- Left: CT. Right: PSMA PET, same axial level, 68Ga-PSMA tracer
- PET matrix 256×256, 2.7 mm in-plane voxel size
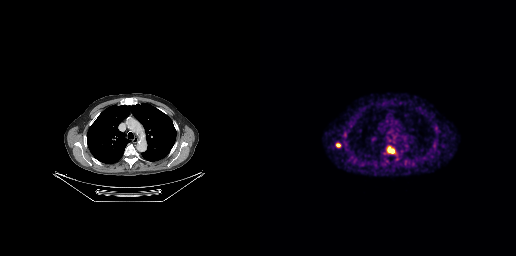
Findings: Coordinates are pixels of the whole 516×256 image, on the PET (right) panel. PSMA-avid tumor lesion bounding boxes (x0,y0,x1,y1): [388,147,394,152] [336,143,340,147].